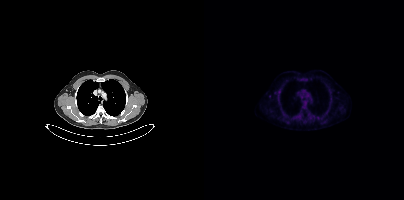
Findings: Coordinates are pixels of the whole 404×200 image, on the PET (right) panel. Small PSMA-avid focus (2 to 4 PET voxels across) near (center x, center y): (275, 92).
- Two-panel axial: CT | PSMA PET, [18F]PSMA-1007 tracer
- PET matrix 200×200, 4.1 mm in-plane voxel size